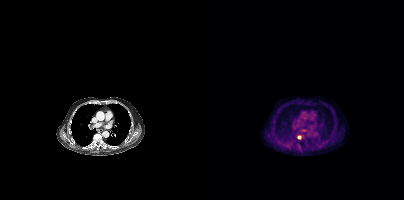
Paired axial CT (left) and PSMA PET (right), [18F]PSMA-1007 tracer. PET matrix 200×200, 4.1 mm in-plane voxel size. Coordinates are pixels of the whole 404×200 image, on the PET (right) panel. (showing 2 of 3 foci) PSMA-avid tumor lesion bounding box (x0,y0,x1,y1): [297,136,301,138]. Small PSMA-avid focus (2 to 4 PET voxels across) near (center x, center y): (273, 121).